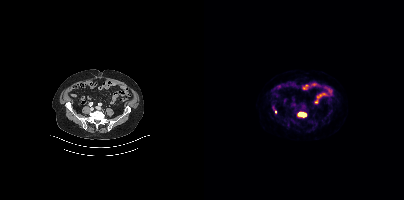
Coordinates are pixels of the whole 404×200 image, on the PET (right) panel. (showing 2 of 3 foci) PSMA-avid tumor lesion bounding box (x1, y1, x2, y2): x1=298 y1=112 x2=306 y2=117. Small PSMA-avid focus (2 to 4 PET voxels across) near (center x, center y): (275, 111).